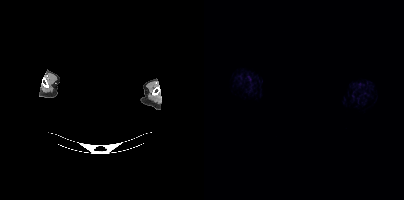
Findings: No PSMA-avid tumor lesions on this slice.
Technique: Two-panel axial: CT | PSMA PET, 18F tracer. slice position z = -106 mm. PET matrix 200×200, 4.1 mm in-plane voxel size.
Note: Head region blanked for anonymization (face removed).